Two-panel axial: CT | PSMA PET, [18F]PSMA-1007 tracer. PET matrix 200×200, 4.1 mm in-plane voxel size.
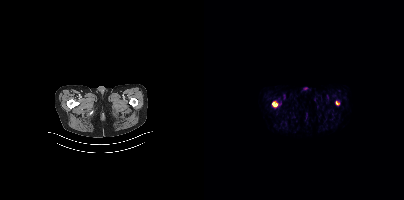
Coordinates are pixels of the whole 404×200 image, on the PET (right) panel. PSMA-avid tumor lesion bounding boxes:
| # | x0 | y0 | x1 | y1 |
|---|---|---|---|---|
| 1 | 272 | 101 | 277 | 106 |
Small PSMA-avid focus (2 to 4 PET voxels across) near (center x, center y): (337, 102).